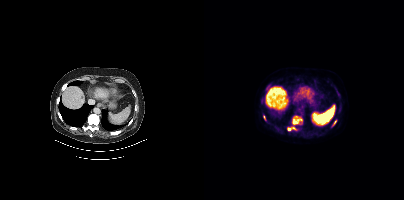
Paired axial CT (left) and PSMA PET (right), [18F]PSMA-1007 tracer. Acquired on Siemens Biograph mCT Flow 20. Coordinates are pixels of the whole 404×200 image, on the PET (right) panel. PSMA-avid tumor lesion bounding boxes (x1, y1, x2, y2): x1=292 y1=116 x2=302 y2=124 / x1=287 y1=126 x2=296 y2=131 / x1=266 y1=85 x2=270 y2=90 / x1=333 y1=120 x2=336 y2=125 / x1=263 y1=116 x2=265 y2=120.